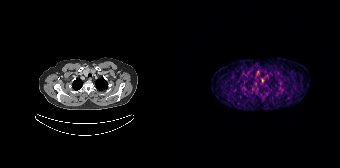
{"modality":"PSMA PET/CT","view":"axial","tracer":"68Ga-PSMA","image_size":[340,168],"boxes_on":"pet_panel","coord_format":"x0,y0,x1,y1","partial":true,"lesion_bboxes":[]}